Two-panel axial: CT | PSMA PET, 18F-PSMA tracer. Acquired on GE Discovery 690. Slice 73 of 299.
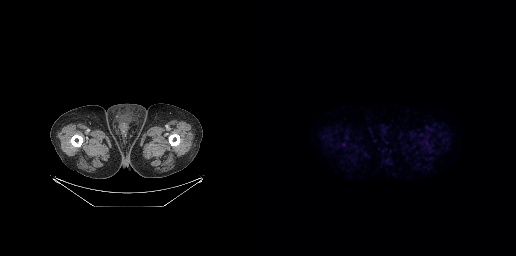
Negative for PSMA-avid disease on this slice.